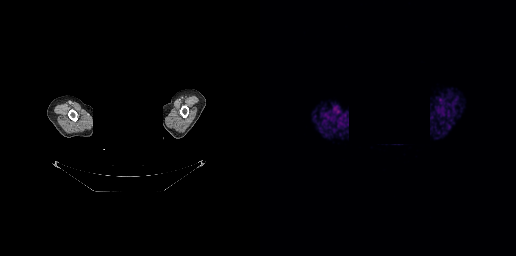
This slice has no annotated PSMA-avid lesion. Left: CT. Right: PSMA PET, same axial level, [68Ga]Ga-PSMA-11 tracer. Acquired on GE Discovery 690. A rectangular block over the head has been blanked out for de-identification.